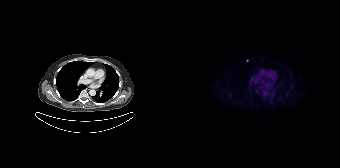
Technique: Paired axial CT (left) and PSMA PET (right), 18F-PSMA tracer. acquired on Siemens Biograph 64-4R TruePoint.
Findings: Only PSMA-avid lesion pieces thinner than 2 PET voxels on this slice (not listed).